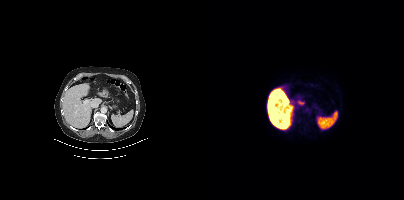
Technique: Two-panel axial: CT | PSMA PET, 18F-PSMA tracer. slice 229 of 444. PET matrix 200×200, 4.1 mm in-plane voxel size.
Findings: This slice has no annotated PSMA-avid lesion.